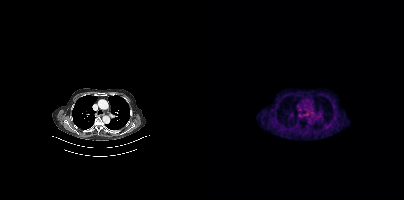
Coordinates are pixels of the whole 404×200 image, on the PET (right) panel. Small PSMA-avid focus (2 to 4 PET voxels across) near (center x, center y): (308, 114). Left: CT. Right: PSMA PET, same axial level, 68Ga tracer. Slice 295 of 405. PET matrix 200×200, 4.1 mm in-plane voxel size.